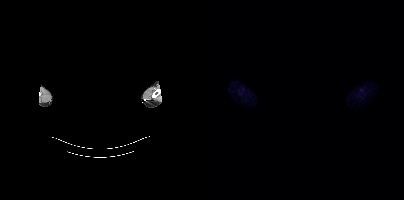
Technique: Paired axial CT (left) and PSMA PET (right), 18F-PSMA tracer.
Note: An anonymization step blacked out a rectangle over the head in this scan.
Findings: No PSMA-avid tumor lesions on this slice.